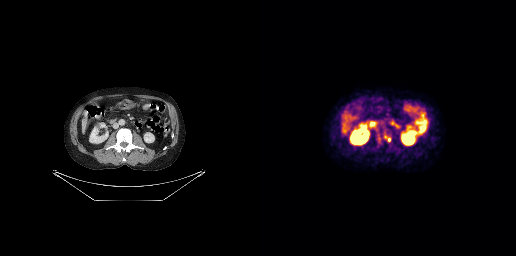
Coordinates are pixels of the whole 516×256 image, on the PET (right) panel. (showing 1 of 2 foci) PSMA-avid tumor lesion bounding box (x0,y0,x1,y1): [384,135,390,141].